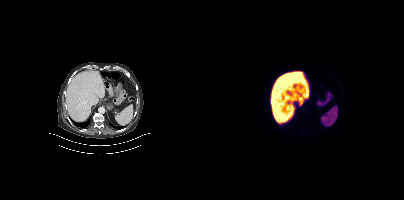
Findings: No PSMA-avid tumor lesions on this slice.
Technique: Two-panel axial: CT | PSMA PET, [18F]PSMA-1007 tracer.